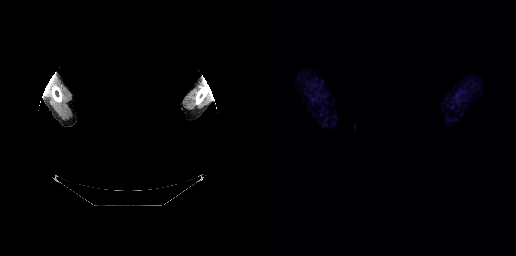
The face region was removed for patient privacy by blanking a rectangle over the head.
No tumor lesions annotated on this slice.